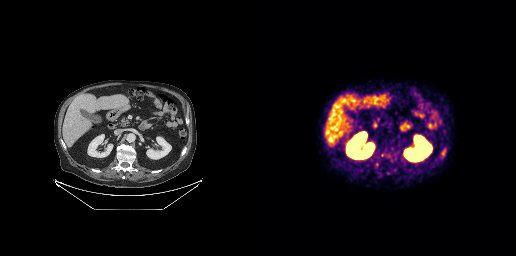
Only PSMA-avid lesion pieces thinner than 2 PET voxels on this slice (not listed).
modality: PSMA PET/CT | tracer: 68Ga | view: axial | PET matrix: 256×256